modality: PSMA PET/CT | tracer: 68Ga-PSMA | view: axial
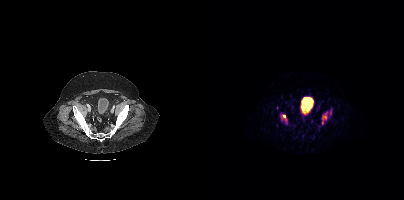
Coordinates are pixels of the whole 404×200 image, on the PET (right) panel. PSMA-avid tumor lesion bounding boxes (x0, y0)-(x1, y1): (321, 108)-(332, 125) | (282, 114)-(286, 120).